modality: PSMA PET/CT | tracer: 18F | view: axial | PET matrix: 200×200
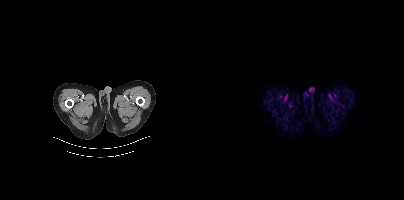
No tumor lesions annotated on this slice.